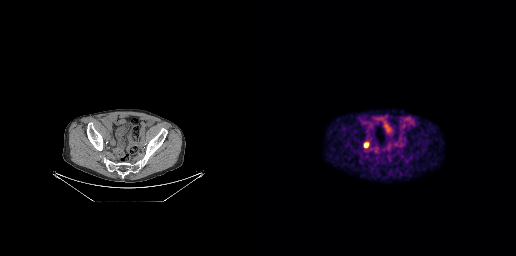
Technique: Left: CT. Right: PSMA PET, same axial level, 68Ga-PSMA tracer. acquired on GE Discovery 690. slice 58 of 227. PET matrix 256×256, 2.7 mm in-plane voxel size.
Findings: Coordinates are pixels of the whole 516×256 image, on the PET (right) panel. Small PSMA-avid focus (2 to 4 PET voxels across) near (center x, center y): (366, 145).